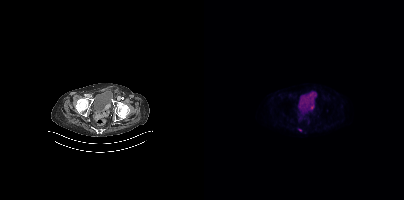
Coordinates are pixels of the whole 404×200 image, on the PET (right) panel. Small PSMA-avid foci (2 to 4 PET voxels across) near (center x, center y): (299, 130) (327, 110). Paired axial CT (left) and PSMA PET (right), [18F]PSMA-1007 tracer. Slice 67 of 383. PET matrix 200×200, 4.1 mm in-plane voxel size.